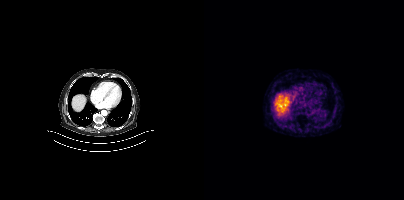
Left: CT. Right: PSMA PET, same axial level, 68Ga-PSMA tracer. No tumor lesions annotated on this slice.